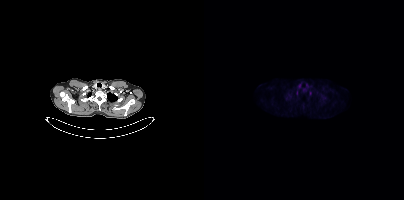
{"modality":"PSMA PET/CT","view":"axial","tracer":"18F","image_size":[404,200],"boxes_on":"pet_panel","coord_format":"x0,y0,x1,y1","psma_avid_lesions":false}